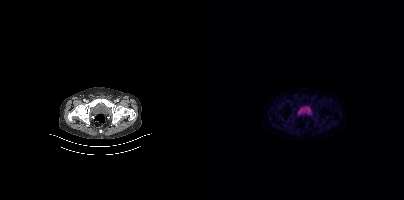
This slice has no annotated PSMA-avid lesion.
modality: PSMA PET/CT | tracer: 18F-PSMA | view: axial